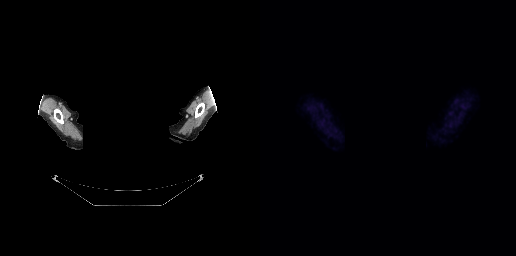
Negative for PSMA-avid disease on this slice.
modality: PSMA PET/CT | tracer: 18F | view: axial | de-identification: facial region redacted